Technique: Paired axial CT (left) and PSMA PET (right), [18F]PSMA-1007 tracer. acquired on Siemens Biograph mCT Flow 20.
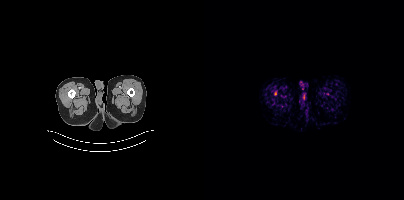
Findings: This slice has no annotated PSMA-avid lesion.